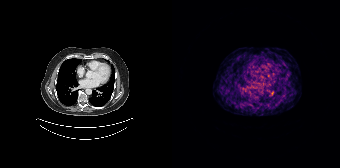
{"modality":"PSMA PET/CT","view":"axial","tracer":"68Ga-PSMA","image_size":[340,168],"boxes_on":"pet_panel","coord_format":"x0,y0,x1,y1","psma_avid_lesions":false}